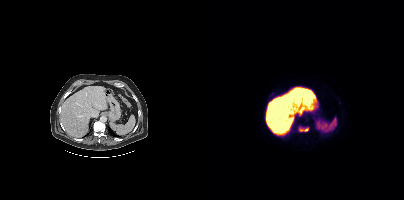
Coordinates are pixels of the whole 404×200 image, on the PET (right) panel. PSMA-avid tumor lesion bounding box (x1, y1, x2, y2): x1=299 y1=127 x2=308 y2=131.